Technique: Two-panel axial: CT | PSMA PET, [18F]PSMA-1007 tracer. acquired on Siemens Biograph mCT Flow 20. slice position z = -1304 mm. PET matrix 200×200, 4.1 mm in-plane voxel size.
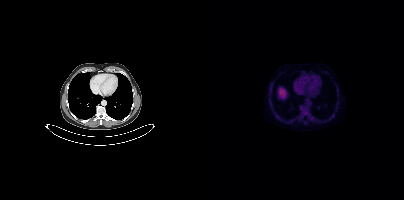
Findings: Negative for PSMA-avid disease on this slice.